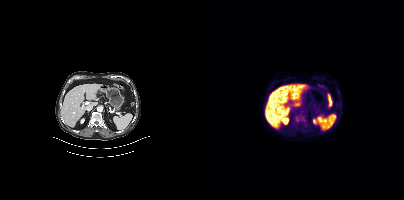
modality: PSMA PET/CT | tracer: 18F-PSMA | view: axial | PET matrix: 200×200
Coordinates are pixels of the whole 404×200 image, on the PET (right) panel. PSMA-avid tumor lesion bounding box (x0, y0)-(x1, y1): (295, 119)-(299, 122).